Technique: Left: CT. Right: PSMA PET, same axial level, 18F tracer. PET matrix 200×200, 4.1 mm in-plane voxel size.
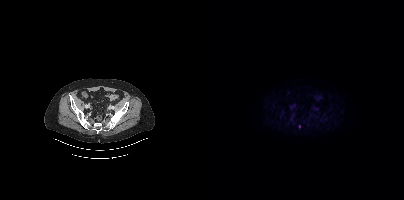
Findings: Coordinates are pixels of the whole 404×200 image, on the PET (right) panel. Small PSMA-avid focus (2 to 4 PET voxels across) near (center x, center y): (299, 126).